Paired axial CT (left) and PSMA PET (right), [18F]PSMA-1007 tracer. Acquired on GE Discovery 690. PET matrix 256×256, 2.7 mm in-plane voxel size.
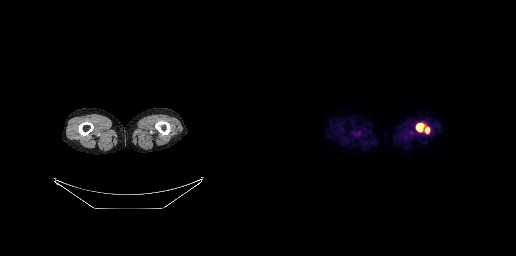
Coordinates are pixels of the whole 516×256 image, on the PET (right) panel. PSMA-avid tumor lesion bounding boxes:
| # | x0 | y0 | x1 | y1 |
|---|---|---|---|---|
| 1 | 416 | 123 | 424 | 131 |
| 2 | 425 | 127 | 429 | 133 |